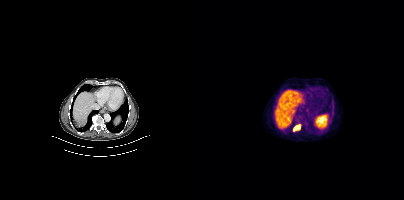
Findings: Coordinates are pixels of the whole 404×200 image, on the PET (right) panel. PSMA-avid tumor lesion bounding box (x0,y0,x1,y1): [293,124,300,131].
Technique: Two-panel axial: CT | PSMA PET, 18F tracer. acquired on Siemens Biograph mCT Flow 20. slice position z = 328 mm.